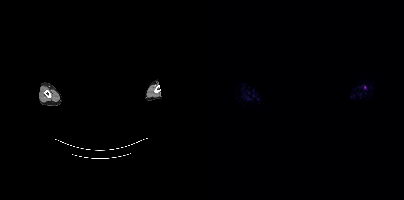
- any black rectangle over the head is a privacy mask, not anatomy
- Two-panel axial: CT | PSMA PET, 18F-PSMA tracer
Findings: No PSMA-avid tumor lesions on this slice.